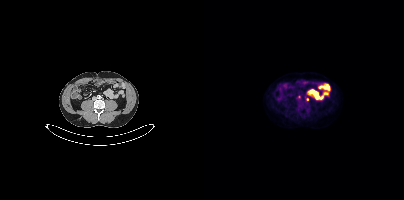
Coordinates are pixels of the whole 404×200 image, on the PET (right) panel. (showing 1 of 2 foci) Small PSMA-avid focus (2 to 4 PET voxels across) near (center x, center y): (307, 99). Paired axial CT (left) and PSMA PET (right), 18F tracer. Acquired on Siemens Biograph mCT Flow 20. PET matrix 200×200, 4.1 mm in-plane voxel size.